A rectangle over the head was blacked out to remove identifiable facial features. Paired axial CT (left) and PSMA PET (right), [18F]PSMA-1007 tracer. Slice position z = -881 mm. PET matrix 200×200, 4.1 mm in-plane voxel size.
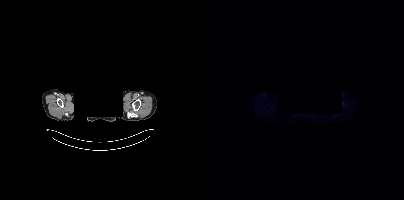
Negative for PSMA-avid disease on this slice.